Technique: Left: CT. Right: PSMA PET, same axial level, 18F tracer. slice 267 of 405.
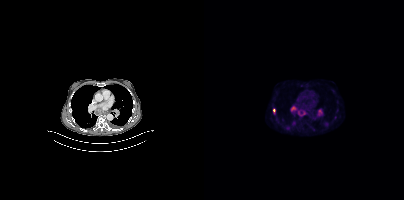
Findings: Coordinates are pixels of the whole 404×200 image, on the PET (right) panel. (showing 7 of 8 foci) PSMA-avid tumor lesion bounding boxes (x0,y0,x1,y1): [297,110,306,116], [291,106,296,111], [319,110,321,114]. Small PSMA-avid foci (2 to 4 PET voxels across) near (center x, center y): (274, 110), (288, 127), (327, 123), (293, 122).